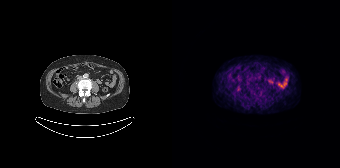
Two-panel axial: CT | PSMA PET, 68Ga tracer. Slice 62 of 165. No PSMA-avid tumor lesions on this slice.